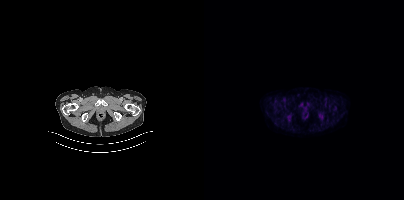
{"modality":"PSMA PET/CT","view":"axial","tracer":"18F-PSMA","image_size":[404,200],"boxes_on":"pet_panel","coord_format":"x0,y0,x1,y1","psma_avid_lesions":false}